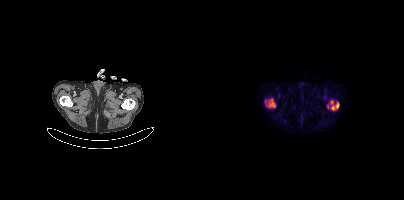
- Left: CT. Right: PSMA PET, same axial level, [18F]PSMA-1007 tracer
- PET matrix 200×200, 4.1 mm in-plane voxel size
Findings: Coordinates are pixels of the whole 404×200 image, on the PET (right) panel. PSMA-avid tumor lesion bounding boxes (x0,y0,x1,y1): [331,100,339,110], [269,99,275,107]. Small PSMA-avid focus (2 to 4 PET voxels across) near (center x, center y): (327, 107).